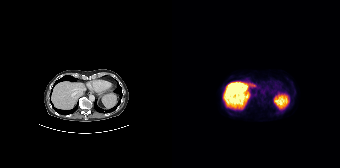
modality: PSMA PET/CT | tracer: [18F]PSMA-1007 | view: axial
This slice has no annotated PSMA-avid lesion.